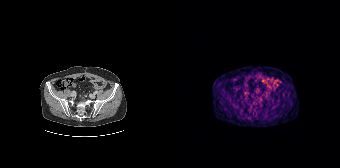
No tumor lesions annotated on this slice. Left: CT. Right: PSMA PET, same axial level, [68Ga]Ga-PSMA-11 tracer. Acquired on Siemens Biograph 64-4R TruePoint. Slice position z = -1265 mm. PET matrix 168×168, 4.1 mm in-plane voxel size.